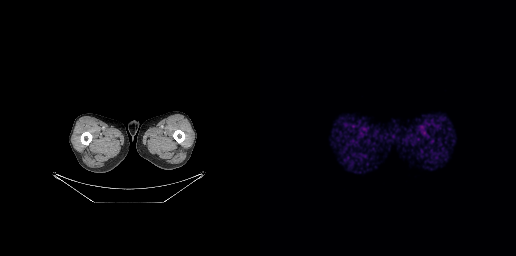
This slice has no annotated PSMA-avid lesion.
modality: PSMA PET/CT | tracer: [68Ga]Ga-PSMA-11 | view: axial